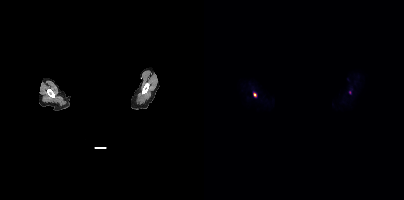
{"modality":"PSMA PET/CT","view":"axial","tracer":"[18F]PSMA-1007","image_size":[404,200],"boxes_on":"pet_panel","coord_format":"x0,y0,x1,y1","de-identification":"rectangular block over head set to black","partial":true,"lesion_bboxes":[],"small_foci_centers":[[254,94]]}